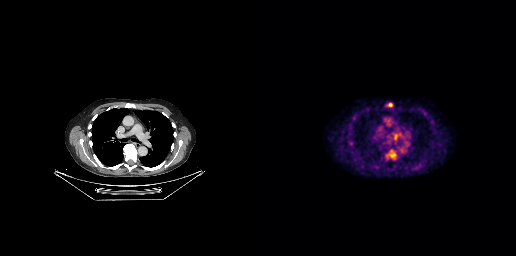
Findings: Coordinates are pixels of the whole 516×256 image, on the PET (right) panel. PSMA-avid tumor lesion bounding boxes (x0,y0,x1,y1): [385,151,396,159] [394,134,397,139].
Technique: Two-panel axial: CT | PSMA PET, 18F-PSMA tracer. acquired on GE Discovery 690. slice position z = -250 mm. PET matrix 256×256, 2.7 mm in-plane voxel size.